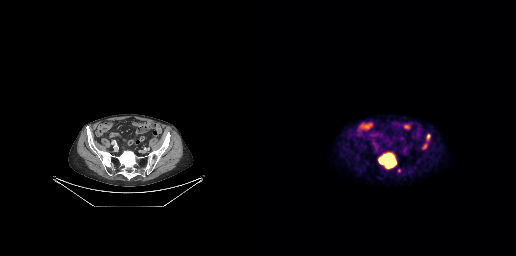
Findings: Coordinates are pixels of the whole 516×256 image, on the PET (right) panel. PSMA-avid tumor lesion bounding boxes (x0, y0)-(x1, y1): (379, 153)-(396, 168); (427, 134)-(430, 138).
Technique: Paired axial CT (left) and PSMA PET (right), 18F tracer.